modality: PSMA PET/CT | tracer: 18F | view: axial
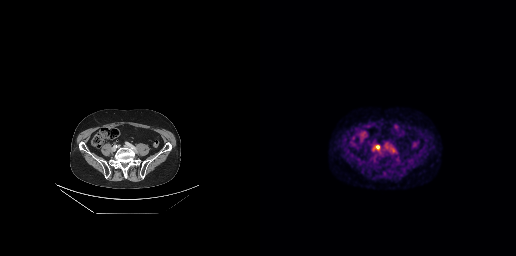
Coordinates are pixels of the whole 516×256 image, on the PET (right) panel. PSMA-avid tumor lesion bounding box (x0, y0)-(x1, y1): (376, 145)-(379, 149).